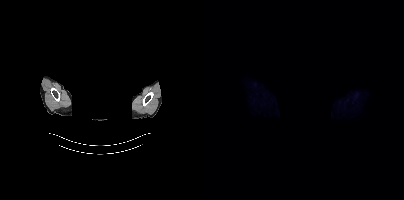
De-identified by setting a box covering the face to black before release. Paired axial CT (left) and PSMA PET (right), 18F tracer. No PSMA-avid tumor lesions on this slice.